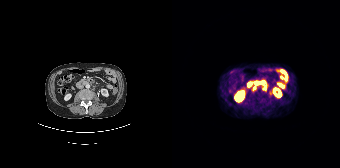
Coordinates are pixels of the whole 340×168 image, on the PET (right) panel. PSMA-avid tumor lesion bounding boxes (x1, y1, x2, y2): x1=255 y1=81 x2=260 y2=85 | x1=264 y1=86 x2=266 y2=90. Small PSMA-avid focus (2 to 4 PET voxels across) near (center x, center y): (254, 88).
modality: PSMA PET/CT | tracer: 68Ga | view: axial | PET matrix: 168×168